Technique: Left: CT. Right: PSMA PET, same axial level, 18F-PSMA tracer. slice position z = -934 mm. PET matrix 200×200, 4.1 mm in-plane voxel size.
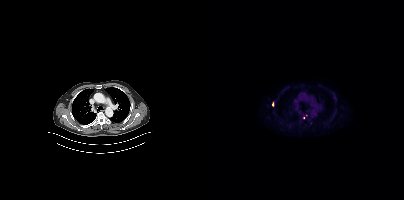
Findings: Coordinates are pixels of the whole 404×200 image, on the PET (right) panel. (showing 1 of 2 foci) Small PSMA-avid focus (2 to 4 PET voxels across) near (center x, center y): (272, 104).